modality: PSMA PET/CT | tracer: 18F-PSMA | view: axial
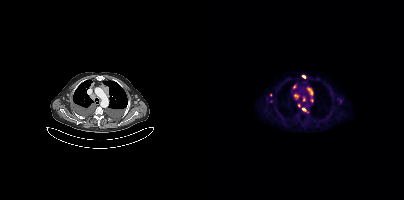
Coordinates are pixels of the whole 404×200 image, on the PET (right) panel. (showing 9 of 10 foci) PSMA-avid tumor lesion bounding boxes (x0,y0,x1,y1): [307,87,312,95]; [294,94,298,98]; [302,107,306,111]; [302,75,306,78]. Small PSMA-avid foci (2 to 4 PET voxels across) near (center x, center y): (294, 86); (299, 105); (304, 99); (311, 100); (270, 95).